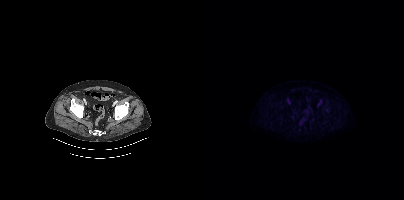
Technique: Left: CT. Right: PSMA PET, same axial level, 18F tracer. acquired on Siemens Biograph mCT Flow 20. slice 108 of 450.
Findings: No PSMA-avid tumor lesions on this slice.